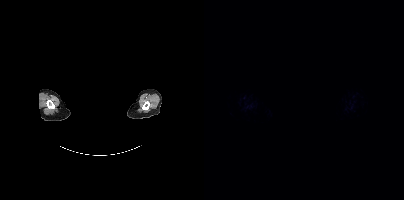
The face region was removed for patient privacy by blanking a rectangle over the head. Paired axial CT (left) and PSMA PET (right), 18F-PSMA tracer. This slice has no annotated PSMA-avid lesion.